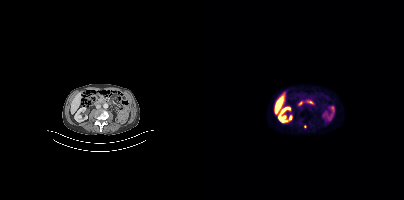
Paired axial CT (left) and PSMA PET (right), [18F]PSMA-1007 tracer. Slice 152 of 405. PET matrix 200×200, 4.1 mm in-plane voxel size. Coordinates are pixels of the whole 404×200 image, on the PET (right) panel. Small PSMA-avid focus (2 to 4 PET voxels across) near (center x, center y): (304, 126).